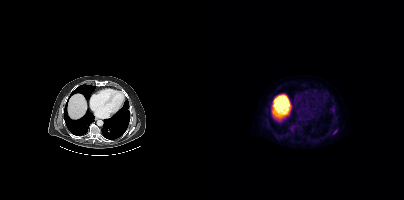
- Left: CT. Right: PSMA PET, same axial level, [18F]PSMA-1007 tracer
- slice 299 of 435
- PET matrix 200×200, 4.1 mm in-plane voxel size
Findings: Coordinates are pixels of the whole 404×200 image, on the PET (right) panel. Small PSMA-avid focus (2 to 4 PET voxels across) near (center x, center y): (335, 131).